Technique: Paired axial CT (left) and PSMA PET (right), [18F]PSMA-1007 tracer. slice 98 of 421. PET matrix 200×200, 4.1 mm in-plane voxel size.
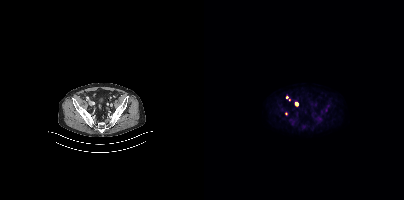
Findings: Coordinates are pixels of the whole 404×200 image, on the PET (right) panel. (showing 2 of 4 foci) Small PSMA-avid foci (2 to 4 PET voxels across) near (center x, center y): (286, 97) | (289, 99).